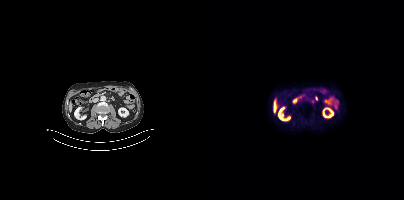
{"image_size":[404,200],"boxes_on":"pet_panel","coord_format":"x0,y0,x1,y1","psma_avid_lesions":false,"modality":"PSMA PET/CT","view":"axial","tracer":"[18F]PSMA-1007"}